Technique: Paired axial CT (left) and PSMA PET (right), 18F tracer. slice 262 of 409.
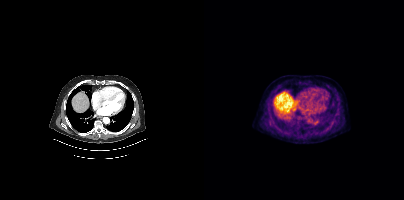
Findings: Coordinates are pixels of the whole 404×200 image, on the PET (right) panel. Small PSMA-avid focus (2 to 4 PET voxels across) near (center x, center y): (316, 133).